Technique: Two-panel axial: CT | PSMA PET, [18F]PSMA-1007 tracer. slice 68 of 429. PET matrix 200×200, 4.1 mm in-plane voxel size.
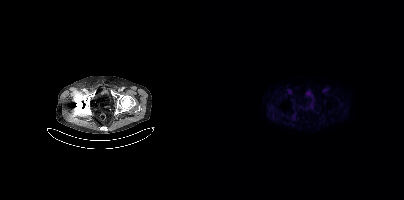
Findings: No tumor lesions annotated on this slice.